Left: CT. Right: PSMA PET, same axial level, 18F tracer. Acquired on Siemens Biograph mCT Flow 20. PET matrix 200×200, 4.1 mm in-plane voxel size.
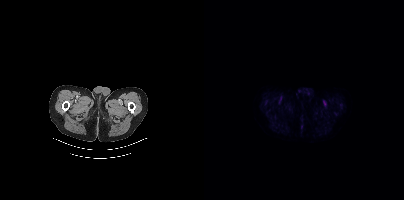
No tumor lesions annotated on this slice.